modality: PSMA PET/CT | tracer: [18F]PSMA-1007 | view: axial | PET matrix: 256×256
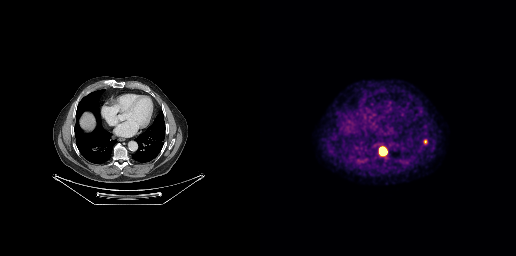
Coordinates are pixels of the whole 516×256 image, on the PET (right) panel. PSMA-avid tumor lesion bounding box (x0, y0)-(x1, y1): (379, 147)-(386, 155). Small PSMA-avid focus (2 to 4 PET voxels across) near (center x, center y): (425, 141).